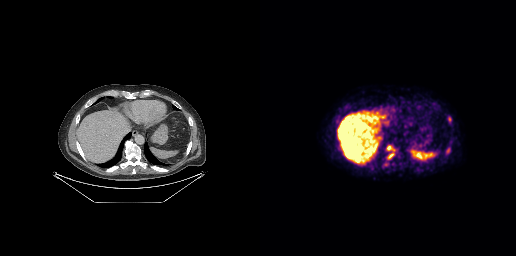
{"modality":"PSMA PET/CT","view":"axial","tracer":"18F","image_size":[516,256],"boxes_on":"pet_panel","coord_format":"x0,y0,x1,y1","lesion_bboxes":[[387,145,394,150],[446,147,450,153],[388,153,394,158],[448,116,451,122]]}